Paired axial CT (left) and PSMA PET (right), 18F tracer. Slice position z = -800 mm. PET matrix 200×200, 4.1 mm in-plane voxel size.
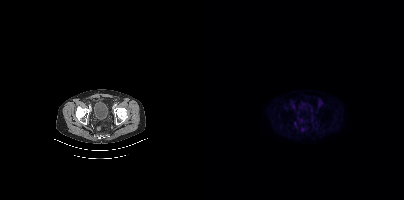
No PSMA-avid tumor lesions on this slice.